Left: CT. Right: PSMA PET, same axial level, 18F tracer. Acquired on Siemens Biograph mCT Flow 20. Slice position z = -1453 mm.
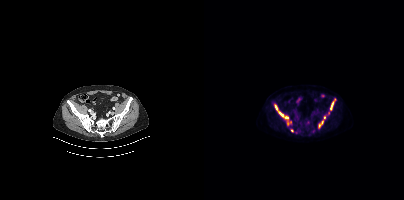
Coordinates are pixels of the whole 404×200 image, on the PET (right) panel. (showing 8 of 10 foci) PSMA-avid tumor lesion bounding boxes (x0, y0)-(x1, y1): (275, 105)-(288, 119) | (330, 101)-(333, 110) | (318, 121)-(323, 127) | (287, 121)-(291, 123). Small PSMA-avid foci (2 to 4 PET voxels across) near (center x, center y): (291, 130) | (328, 113) | (313, 131) | (324, 117).